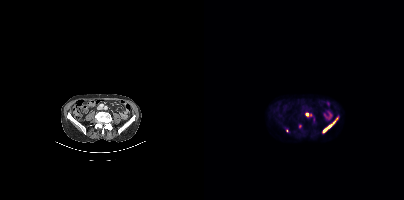
Coordinates are pixels of the whole 404×200 image, on the PET (right) panel. (showing 3 of 4 foci) PSMA-avid tumor lesion bounding boxes (x1, y1, x2, y2): x1=323 y1=117 x2=338 y2=132 | x1=306 y1=113 x2=312 y2=116. Small PSMA-avid focus (2 to 4 PET voxels across) near (center x, center y): (286, 130).
modality: PSMA PET/CT | tracer: [18F]PSMA-1007 | view: axial